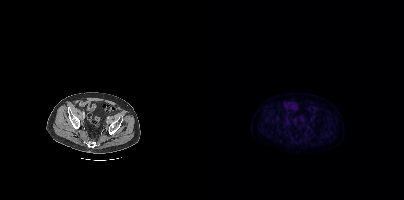
Left: CT. Right: PSMA PET, same axial level, [18F]PSMA-1007 tracer. Negative for PSMA-avid disease on this slice.